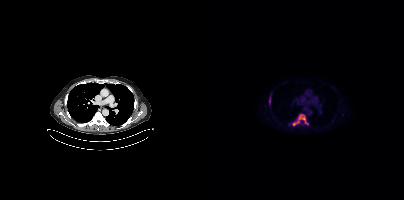
Coordinates are pixels of the whole 404×200 image, on the PET (right) panel. PSMA-avid tumor lesion bounding boxes:
| # | x0 | y0 | x1 | y1 |
|---|---|---|---|---|
| 1 | 292 | 113 | 308 | 126 |
| 2 | 269 | 96 | 270 | 104 |
Two-panel axial: CT | PSMA PET, 18F-PSMA tracer. Acquired on Siemens Biograph mCT Flow 20. Slice 308 of 431.